Technique: Left: CT. Right: PSMA PET, same axial level, 68Ga-PSMA tracer.
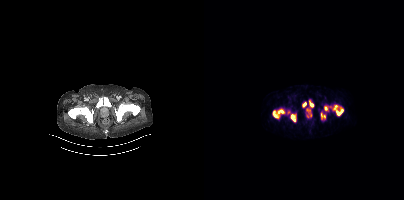
Findings: No tumor lesions annotated on this slice.